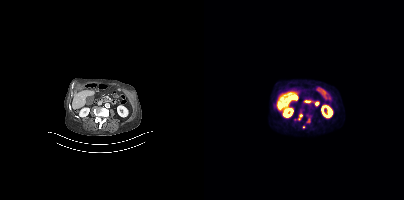
Findings: Coordinates are pixels of the whole 404×200 image, on the PET (right) panel. (showing 3 of 4 foci) PSMA-avid tumor lesion bounding boxes (x1, y1, x2, y2): x1=298 y1=113 x2=302 y2=120 | x1=307 y1=118 x2=310 y2=122. Small PSMA-avid focus (2 to 4 PET voxels across) near (center x, center y): (303, 126).
Technique: Left: CT. Right: PSMA PET, same axial level, 18F tracer. slice 140 of 373. PET matrix 200×200, 4.1 mm in-plane voxel size.